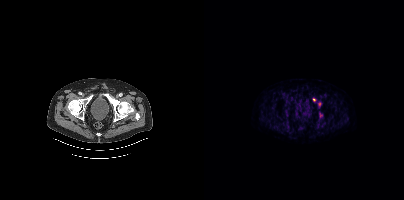
Coordinates are pixels of the whole 404×200 image, on the PET (right) panel. (showing 2 of 3 foci) Small PSMA-avid foci (2 to 4 PET voxels across) near (center x, center y): (314, 99) | (319, 104).